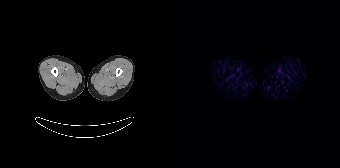
This slice has no annotated PSMA-avid lesion. Two-panel axial: CT | PSMA PET, 68Ga tracer. Acquired on Siemens Biograph 64-4R TruePoint.